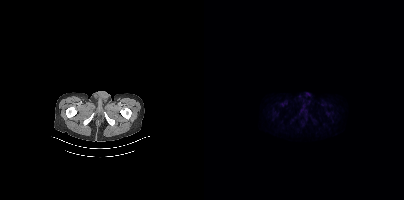
No tumor lesions annotated on this slice.